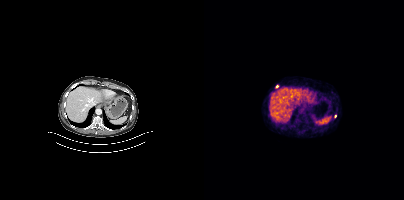
{"image_size":[404,200],"boxes_on":"pet_panel","coord_format":"x0,y0,x1,y1","partial":true,"lesion_bboxes":[],"modality":"PSMA PET/CT","view":"axial","tracer":"68Ga-PSMA"}